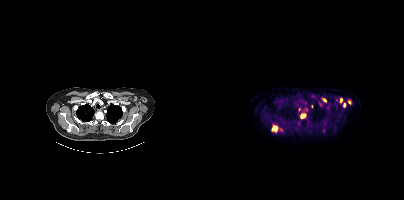
Coordinates are pixels of the whole 404×200 image, on the PET (right) panel. (showing 13 of 14 foci) PSMA-avid tumor lesion bounding boxes (x0, y0)-(x1, y1): (272, 125)-(278, 131) | (300, 114)-(305, 118) | (322, 98)-(326, 101). Small PSMA-avid foci (2 to 4 PET voxels across) near (center x, center y): (344, 104) | (328, 107) | (323, 130) | (341, 99) | (349, 102) | (320, 104) | (311, 106) | (312, 95) | (299, 109) | (307, 120).